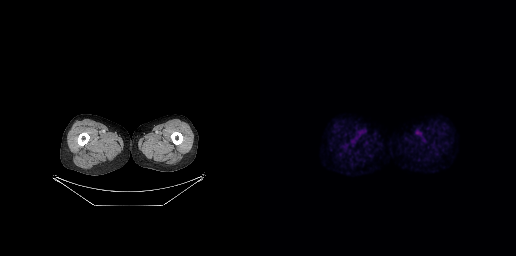
{"modality":"PSMA PET/CT","view":"axial","tracer":"18F-PSMA","image_size":[516,256],"boxes_on":"pet_panel","coord_format":"x0,y0,x1,y1","psma_avid_lesions":false}